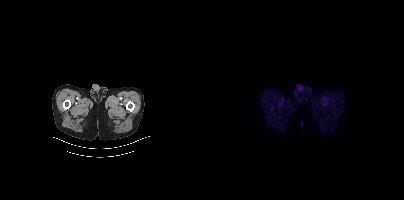
Paired axial CT (left) and PSMA PET (right), 18F tracer. Acquired on Siemens Biograph mCT Flow 20. Slice position z = -169 mm. No tumor lesions annotated on this slice.